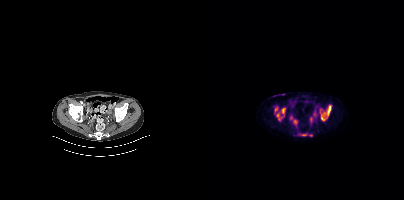
Findings: Coordinates are pixels of the whole 404×200 image, on the PET (right) panel. PSMA-avid tumor lesion bounding boxes (x1, y1, x2, y2): x1=274 y1=106 x2=285 y2=121; x1=327 y1=106 x2=330 y2=115; x1=321 y1=116 x2=324 y2=120.
- Two-panel axial: CT | PSMA PET, [18F]PSMA-1007 tracer